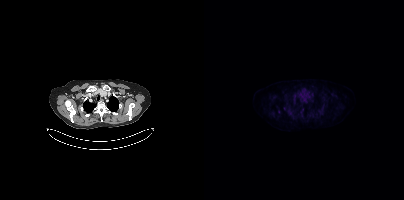
No PSMA-avid tumor lesions on this slice. Paired axial CT (left) and PSMA PET (right), 18F tracer. Acquired on Siemens Biograph mCT Flow 20. Slice 318 of 395. PET matrix 200×200, 4.1 mm in-plane voxel size.